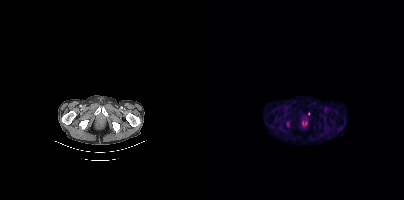
{"modality":"PSMA PET/CT","view":"axial","tracer":"18F","image_size":[404,200],"boxes_on":"pet_panel","coord_format":"x0,y0,x1,y1","lesion_bboxes":[[286,122,289,126]],"small_foci_centers":[[308,113]]}